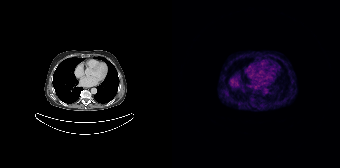
No tumor lesions annotated on this slice.